Technique: Left: CT. Right: PSMA PET, same axial level, 18F tracer. acquired on Siemens Biograph mCT Flow 20. slice position z = -289 mm.
Note: The face region was removed for patient privacy by blanking a rectangle over the head.
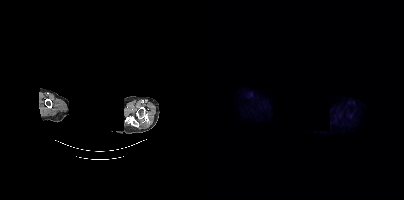
Findings: This slice has no annotated PSMA-avid lesion.